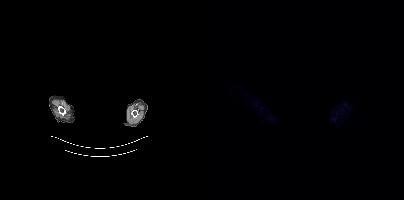
No tumor lesions annotated on this slice. Paired axial CT (left) and PSMA PET (right), 18F-PSMA tracer. Acquired on Siemens Biograph mCT Flow 20. Slice 329 of 344. Head region blanked for anonymization (face removed).